Paired axial CT (left) and PSMA PET (right), 18F tracer. Acquired on Siemens Biograph mCT Flow 20. Slice position z = -1042 mm.
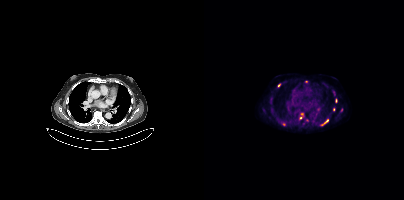
Coordinates are pixels of the whole 404×200 image, on the PET (right) panel. PSMA-avid tumor lesion bounding boxes (partial; 1 more focus not listed):
| # | x0 | y0 | x1 | y1 |
|---|---|---|---|---|
| 1 | 321 | 119 | 328 | 125 |
| 2 | 299 | 113 | 303 | 119 |
Small PSMA-avid foci (2 to 4 PET voxels across) near (center x, center y): (283, 124); (336, 100); (306, 81); (279, 85); (333, 109); (341, 110).